- the face region was removed for patient privacy by blanking a rectangle over the head
- Paired axial CT (left) and PSMA PET (right), 18F tracer
- PET matrix 200×200, 4.1 mm in-plane voxel size
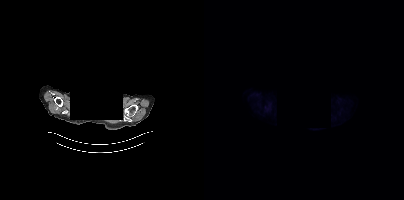
Findings: Negative for PSMA-avid disease on this slice.